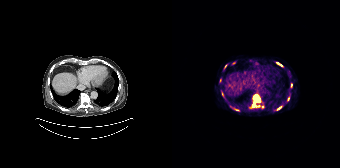
Technique: Left: CT. Right: PSMA PET, same axial level, [68Ga]Ga-PSMA-11 tracer. acquired on Siemens Biograph 64-4R TruePoint. PET matrix 168×168, 4.1 mm in-plane voxel size.
Findings: Coordinates are pixels of the whole 340×168 image, on the PET (right) panel. (showing 7 of 8 foci) PSMA-avid tumor lesion bounding boxes (x0, y0)-(x1, y1): (252, 95)-(261, 106) | (257, 105)-(264, 108) | (277, 107)-(281, 109) | (222, 92)-(223, 96). Small PSMA-avid foci (2 to 4 PET voxels across) near (center x, center y): (291, 85) | (288, 98) | (281, 65).